Technique: Two-panel axial: CT | PSMA PET, [18F]PSMA-1007 tracer. slice 37 of 354. PET matrix 200×200, 4.1 mm in-plane voxel size.
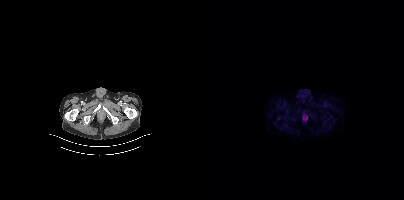
Findings: Negative for PSMA-avid disease on this slice.